The head region is masked for de-identification. Two-panel axial: CT | PSMA PET, [18F]PSMA-1007 tracer. Slice 375 of 401. PET matrix 200×200, 4.1 mm in-plane voxel size.
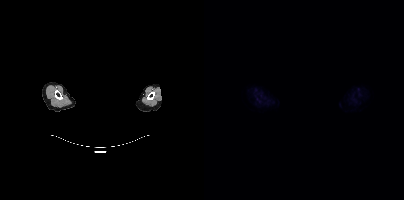
No PSMA-avid tumor lesions on this slice.